Left: CT. Right: PSMA PET, same axial level, 68Ga-PSMA tracer. Slice position z = -674 mm. PET matrix 168×168, 4.1 mm in-plane voxel size.
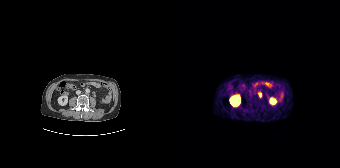
Coordinates are pixels of the whole 340×168 image, on the PET (right) panel. Small PSMA-avid focus (2 to 4 PET voxels across) near (center x, center y): (260, 94).